- Two-panel axial: CT | PSMA PET, 18F tracer
- slice position z = -452 mm
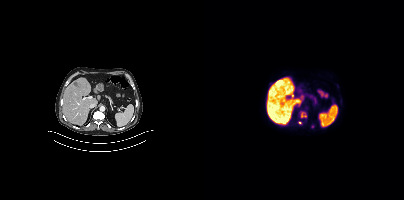
Findings: Coordinates are pixels of the whole 404×200 image, on the PET (right) panel. PSMA-avid tumor lesion bounding box (x0, y0)-(x1, y1): (301, 112)-(306, 117). Small PSMA-avid focus (2 to 4 PET voxels across) near (center x, center y): (300, 122).